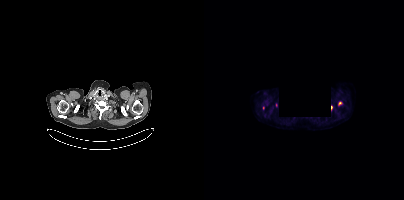
Technique: Left: CT. Right: PSMA PET, same axial level, 18F tracer. slice 333 of 387.
Note: A region was redacted for de-identification by setting it to black.
Findings: Coordinates are pixels of the whole 404×200 image, on the PET (right) panel. (showing 2 of 4 foci) Small PSMA-avid foci (2 to 4 PET voxels across) near (center x, center y): (340, 102); (331, 107).